Technique: Left: CT. Right: PSMA PET, same axial level, 18F tracer. PET matrix 200×200, 4.1 mm in-plane voxel size.
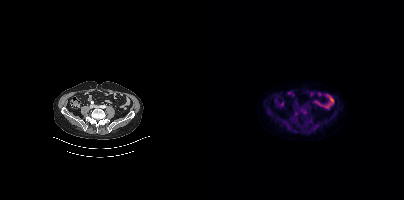
Findings: Coordinates are pixels of the whole 404×200 image, on the PET (right) panel. Small PSMA-avid focus (2 to 4 PET voxels across) near (center x, center y): (302, 112).